- Paired axial CT (left) and PSMA PET (right), [68Ga]Ga-PSMA-11 tracer
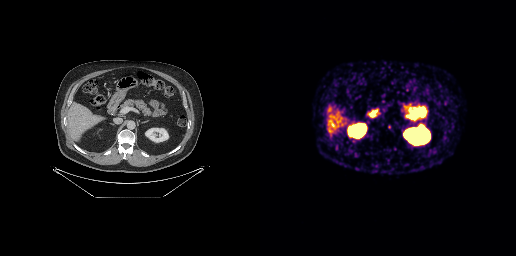
Findings: Coordinates are pixels of the whole 516×256 image, on the PET (right) panel. PSMA-avid tumor lesion bounding box (x0, y0)-(x1, y1): (368, 111)-(372, 117).